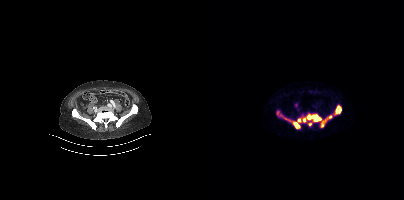
Coordinates are pixels of the whole 404×200 image, on the PET (right) panel. PSMA-avid tumor lesion bounding boxes:
| # | x0 | y0 | x1 | y1 |
|---|---|---|---|---|
| 1 | 303 | 114 | 321 | 126 |
| 2 | 283 | 116 | 300 | 128 |
| 3 | 320 | 115 | 332 | 127 |
| 4 | 334 | 105 | 341 | 114 |
| 5 | 276 | 110 | 281 | 117 |
Small PSMA-avid focus (2 to 4 PET voxels across) near (center x, center y): (299, 120).
Paired axial CT (left) and PSMA PET (right), 68Ga tracer. Acquired on Siemens Biograph mCT Flow 20. Slice 120 of 397. PET matrix 200×200, 4.1 mm in-plane voxel size.